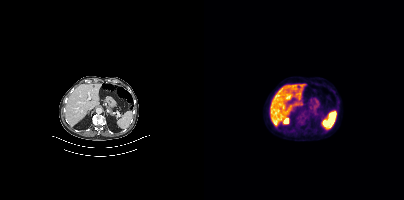
{"image_size":[404,200],"boxes_on":"pet_panel","coord_format":"x0,y0,x1,y1","psma_avid_lesions":false,"modality":"PSMA PET/CT","view":"axial","tracer":"18F-PSMA"}